- Left: CT. Right: PSMA PET, same axial level, [18F]PSMA-1007 tracer
- slice 2 of 419
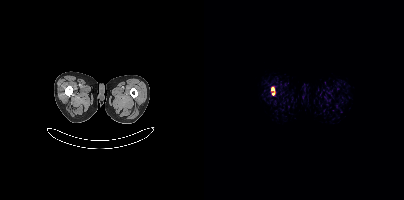
Findings: Coordinates are pixels of the whole 404×200 image, on the PET (right) panel. PSMA-avid tumor lesion bounding box (x0, y0)-(x1, y1): (271, 87)-(274, 94).